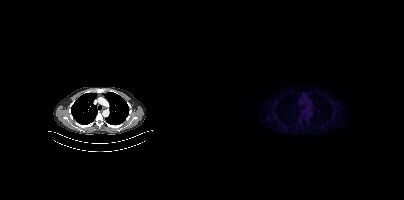
{"image_size":[404,200],"boxes_on":"pet_panel","coord_format":"x0,y0,x1,y1","psma_avid_lesions":false,"modality":"PSMA PET/CT","view":"axial","tracer":"18F-PSMA"}